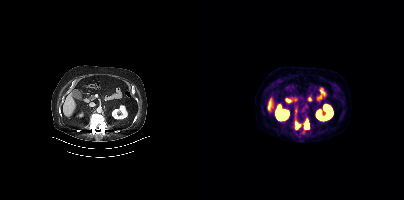
{"modality":"PSMA PET/CT","view":"axial","tracer":"18F","image_size":[404,200],"boxes_on":"pet_panel","coord_format":"x0,y0,x1,y1","lesion_bboxes":[[295,122,300,129],[304,119,308,128]],"small_foci_centers":[[295,110]]}